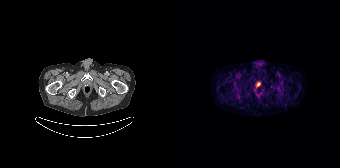
{"modality":"PSMA PET/CT","view":"axial","tracer":"68Ga-PSMA","image_size":[340,168],"boxes_on":"pet_panel","coord_format":"x0,y0,x1,y1","psma_avid_lesions":false}